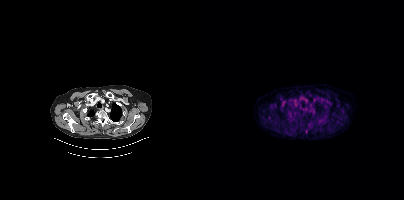
Technique: Paired axial CT (left) and PSMA PET (right), 18F tracer. slice position z = -936 mm.
Findings: Only PSMA-avid lesion pieces thinner than 2 PET voxels on this slice (not listed).